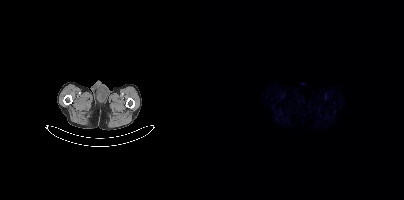
{"modality":"PSMA PET/CT","view":"axial","tracer":"[18F]PSMA-1007","image_size":[404,200],"boxes_on":"pet_panel","coord_format":"x0,y0,x1,y1","psma_avid_lesions":false}